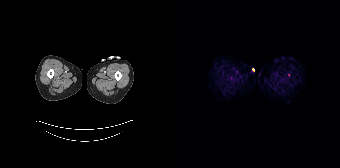
modality: PSMA PET/CT | tracer: 68Ga | view: axial
This slice has no annotated PSMA-avid lesion.